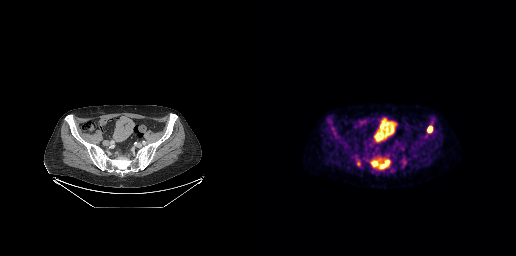
Two-panel axial: CT | PSMA PET, 18F tracer. Slice 171 of 371. Coordinates are pixels of the whole 516×256 image, on the PET (right) panel. PSMA-avid tumor lesion bounding boxes (x0, y0)-(x1, y1): (371, 160)-(389, 168) | (428, 126)-(432, 132). Small PSMA-avid focus (2 to 4 PET voxels across) near (center x, center y): (358, 163).